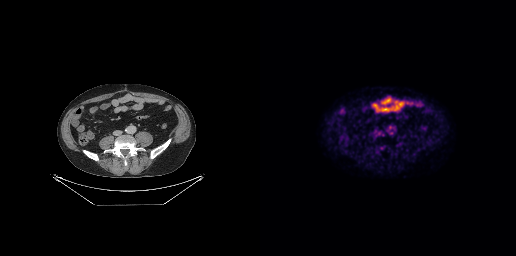
modality: PSMA PET/CT | tracer: 18F-PSMA | view: axial | PET matrix: 256×256
Coordinates are pixels of the whole 516×256 image, on the PET (right) panel. Small PSMA-avid focus (2 to 4 PET voxels across) near (center x, center y): (381, 148).